Two-panel axial: CT | PSMA PET, 18F tracer. Acquired on Siemens Biograph mCT Flow 20. Slice 56 of 433. PET matrix 200×200, 4.1 mm in-plane voxel size.
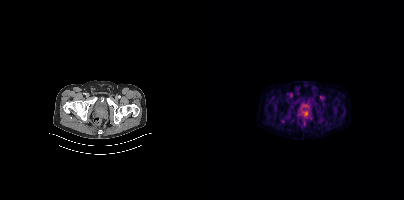
Coordinates are pixels of the whole 404×200 image, on the PET (right) panel. PSMA-avid tumor lesion bounding boxes:
| # | x0 | y0 | x1 | y1 |
|---|---|---|---|---|
| 1 | 303 | 111 | 308 | 116 |